Technique: Left: CT. Right: PSMA PET, same axial level, 18F tracer.
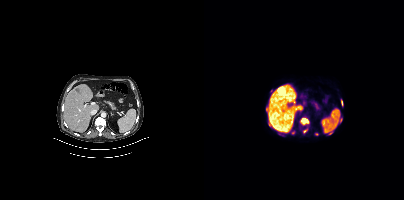
Findings: Coordinates are pixels of the whole 404×200 image, on the PET (right) panel. (showing 1 of 3 foci) PSMA-avid tumor lesion bounding box (x0,y0,x1,y1): [302,118,308,122].